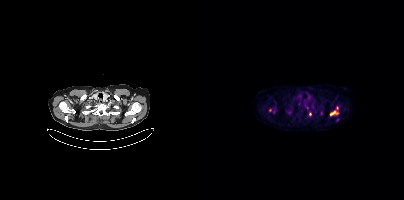
Coordinates are pixels of the whole 404×200 image, on the PET (right) panel. (showing 3 of 5 foci) PSMA-avid tumor lesion bounding box (x0, y0)-(x1, y1): (330, 112)-(338, 115). Small PSMA-avid foci (2 to 4 PET voxels across) near (center x, center y): (310, 114); (270, 110).